Left: CT. Right: PSMA PET, same axial level, [68Ga]Ga-PSMA-11 tracer. PET matrix 168×168, 4.1 mm in-plane voxel size.
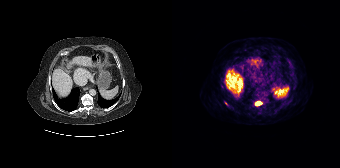
Coordinates are pixels of the whole 340×168 image, on the PET (right) panel. PSMA-avid tumor lesion bounding box (x0, y0)-(x1, y1): (255, 101)-(262, 106). Small PSMA-avid focus (2 to 4 PET voxels across) near (center x, center y): (226, 103).